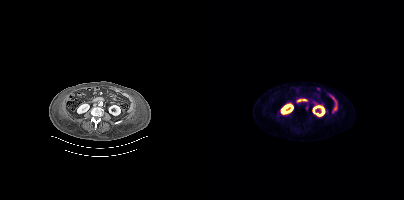
Coordinates are pixels of the whole 404×200 image, on the PET (right) panel. Small PSMA-avid focus (2 to 4 PET voxels across) near (center x, center y): (306, 108).